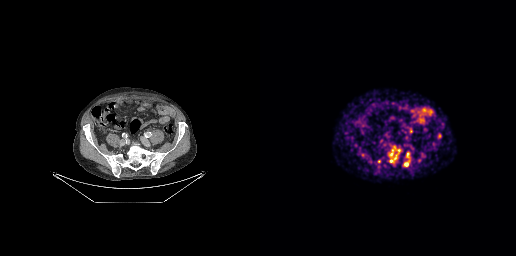
Technique: Two-panel axial: CT | PSMA PET, [68Ga]Ga-PSMA-11 tracer. slice position z = -782 mm. PET matrix 256×256, 2.7 mm in-plane voxel size.
Findings: Coordinates are pixels of the whole 516×256 image, on the PET (right) panel. (showing 5 of 9 foci) PSMA-avid tumor lesion bounding boxes (x1, y1, x2, y2): x1=438 y1=134 x2=441 y2=138 | x1=392 y1=150 x2=393 y2=155. Small PSMA-avid foci (2 to 4 PET voxels across) near (center x, center y): (406, 164) | (396, 154) | (390, 160).